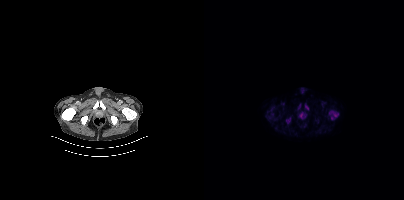
Coordinates are pixels of the whole 404×200 image, on the PET (right) panel. PSMA-avid tumor lesion bounding boxes:
| # | x0 | y0 | x1 | y1 |
|---|---|---|---|---|
| 1 | 329 | 110 | 338 | 119 |
| 2 | 286 | 118 | 290 | 123 |
Small PSMA-avid foci (2 to 4 PET voxels across) near (center x, center y): (306, 106); (301, 115).
Paired axial CT (left) and PSMA PET (right), 18F-PSMA tracer. Acquired on Siemens Biograph mCT Flow 20. Slice position z = -876 mm. PET matrix 200×200, 4.1 mm in-plane voxel size.